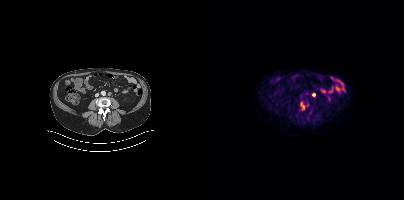
{"image_size":[404,200],"boxes_on":"pet_panel","coord_format":"x0,y0,x1,y1","partial":true,"lesion_bboxes":[],"small_foci_centers":[[313,94]],"modality":"PSMA PET/CT","view":"axial","tracer":"18F"}